Left: CT. Right: PSMA PET, same axial level, [18F]PSMA-1007 tracer.
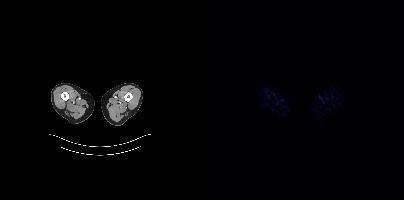
No tumor lesions annotated on this slice.